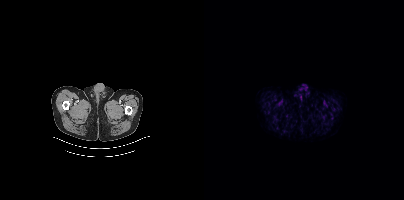
This slice has no annotated PSMA-avid lesion.